Two-panel axial: CT | PSMA PET, [68Ga]Ga-PSMA-11 tracer. Acquired on Siemens Biograph mCT Flow 20. Slice position z = -1201 mm.
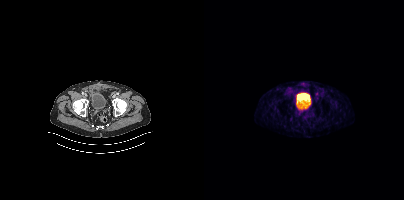
No PSMA-avid tumor lesions on this slice.